- Paired axial CT (left) and PSMA PET (right), [18F]PSMA-1007 tracer
- PET matrix 200×200, 4.1 mm in-plane voxel size
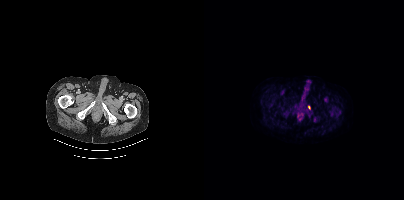
Findings: Coordinates are pixels of the whole 404×200 image, on the PET (right) panel. (showing 1 of 2 foci) PSMA-avid tumor lesion bounding box (x0,y0,x1,y1): [308,105,310,109].